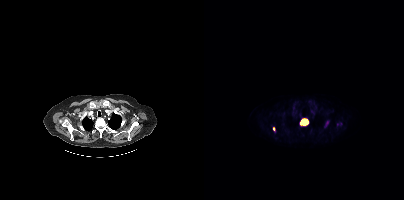
{"modality":"PSMA PET/CT","view":"axial","tracer":"18F-PSMA","image_size":[404,200],"boxes_on":"pet_panel","coord_format":"x0,y0,x1,y1","lesion_bboxes":[[300,117,309,125]],"small_foci_centers":[[273,128]]}